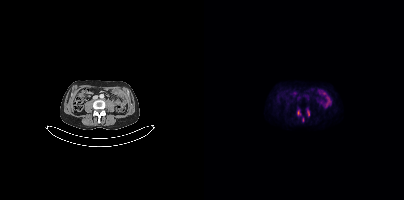
modality: PSMA PET/CT | tracer: 18F-PSMA | view: axial | PET matrix: 200×200
Coordinates are pixels of the whole 404×200 image, on the PET (right) panel. (showing 2 of 3 foci) PSMA-avid tumor lesion bounding box (x0, y0)-(x1, y1): (308, 111)-(309, 115). Small PSMA-avid focus (2 to 4 PET voxels across) near (center x, center y): (298, 112).